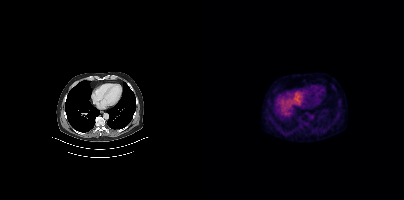
{"modality":"PSMA PET/CT","view":"axial","tracer":"18F-PSMA","image_size":[404,200],"boxes_on":"pet_panel","coord_format":"x0,y0,x1,y1","psma_avid_lesions":false}